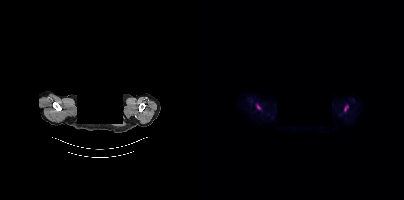
Coordinates are pixels of the whole 404×200 image, on the PET (right) panel. PSMA-avid tumor lesion bounding box (x0,y0,x1,y1): [256,104,260,109]. Small PSMA-avid focus (2 to 4 PET voxels across) near (center x, center y): (346, 106).
modality: PSMA PET/CT | tracer: 18F | view: axial | PET matrix: 200×200 | deidentification: head region blanked (face removed)